Technique: Two-panel axial: CT | PSMA PET, 18F-PSMA tracer. acquired on Siemens Biograph mCT Flow 20. PET matrix 200×200, 4.1 mm in-plane voxel size.
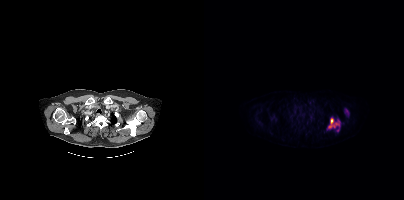
Findings: Coordinates are pixels of the whole 404×200 image, on the PET (right) panel. PSMA-avid tumor lesion bounding box (x1, y1, x2, y2): x1=328 y1=118 x2=340 y2=131.